- Paired axial CT (left) and PSMA PET (right), [18F]PSMA-1007 tracer
- PET matrix 200×200, 4.1 mm in-plane voxel size
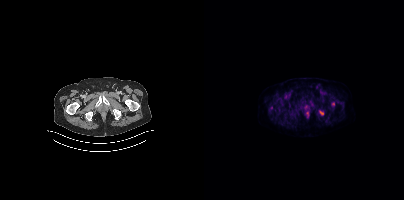
Findings: Coordinates are pixels of the whole 404×200 image, on the PET (right) panel. PSMA-avid tumor lesion bounding box (x0,y0,x1,y1): [331,102,334,106]. Small PSMA-avid focus (2 to 4 PET voxels across) near (center x, center y): (321, 112).